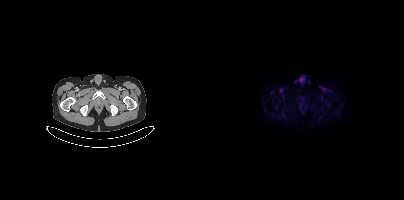
Negative for PSMA-avid disease on this slice. Two-panel axial: CT | PSMA PET, 18F-PSMA tracer. PET matrix 200×200, 4.1 mm in-plane voxel size.